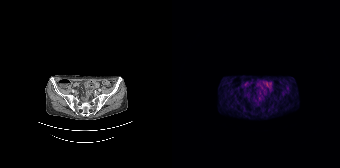
{"image_size":[340,168],"boxes_on":"pet_panel","coord_format":"x0,y0,x1,y1","psma_avid_lesions":false,"modality":"PSMA PET/CT","view":"axial","tracer":"[68Ga]Ga-PSMA-11"}